Two-panel axial: CT | PSMA PET, [18F]PSMA-1007 tracer. Slice 10 of 165. PET matrix 168×168, 4.1 mm in-plane voxel size.
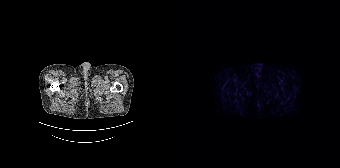
No PSMA-avid tumor lesions on this slice.